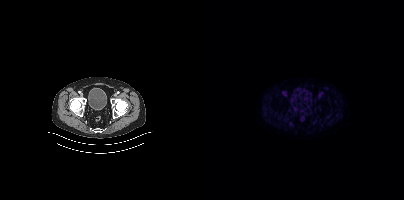
Findings: No PSMA-avid tumor lesions on this slice.
- Left: CT. Right: PSMA PET, same axial level, [18F]PSMA-1007 tracer